Technique: Left: CT. Right: PSMA PET, same axial level, [18F]PSMA-1007 tracer. acquired on Siemens Biograph mCT Flow 20. slice 281 of 425.
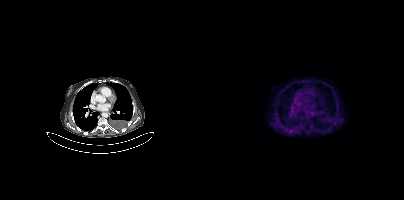
Findings: Coordinates are pixels of the whole 404×200 image, on the PET (right) panel. PSMA-avid tumor lesion bounding box (x0, y0)-(x1, y1): (320, 130)-(324, 132).